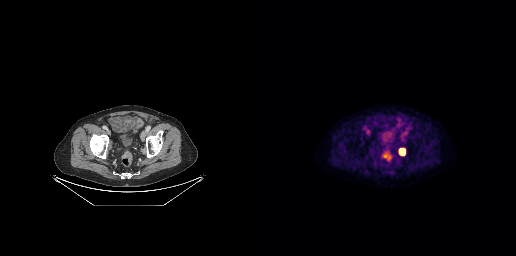
Coordinates are pixels of the whole 516×256 image, on the PET (right) panel. PSMA-avid tumor lesion bounding boxes:
| # | x0 | y0 | x1 | y1 |
|---|---|---|---|---|
| 1 | 399 | 148 | 404 | 155 |
Paired axial CT (left) and PSMA PET (right), [18F]PSMA-1007 tracer. Slice position z = -639 mm.